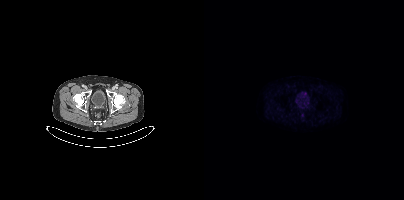
Findings: No tumor lesions annotated on this slice.
- Two-panel axial: CT | PSMA PET, 18F-PSMA tracer
- slice 70 of 435
- PET matrix 200×200, 4.1 mm in-plane voxel size